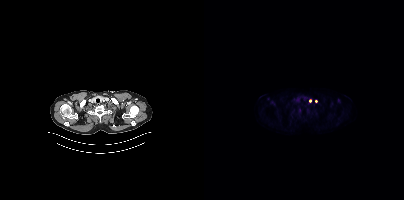
Paired axial CT (left) and PSMA PET (right), 18F tracer. Acquired on Siemens Biograph mCT Flow 20. Slice position z = -852 mm. PET matrix 200×200, 4.1 mm in-plane voxel size. Only PSMA-avid lesion pieces thinner than 2 PET voxels on this slice (not listed).